Left: CT. Right: PSMA PET, same axial level, [18F]PSMA-1007 tracer. PET matrix 200×200, 4.1 mm in-plane voxel size.
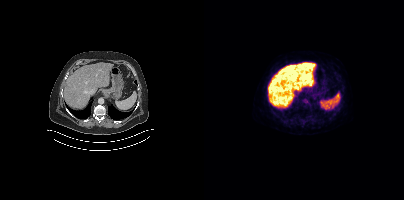
No tumor lesions annotated on this slice.